- Two-panel axial: CT | PSMA PET, 18F-PSMA tracer
- slice 169 of 263
- PET matrix 256×256, 2.7 mm in-plane voxel size
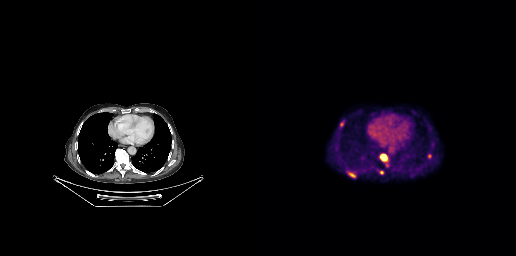
Findings: Coordinates are pixels of the whole 516×256 image, on the PET (right) panel. PSMA-avid tumor lesion bounding boxes (x0,y0,x1,y1): [347,171,356,177], [381,154,386,160], [427,153,431,159], [379,170,383,174], [340,122,343,126].